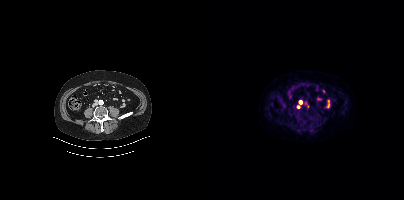
Coordinates are pixels of the whole 404×200 image, on the PET (right) panel. Small PSMA-avid foci (2 to 4 PET voxels across) near (center x, center y): (300, 102) | (298, 106). Paired axial CT (left) and PSMA PET (right), 18F-PSMA tracer. Acquired on Siemens Biograph mCT Flow 20.